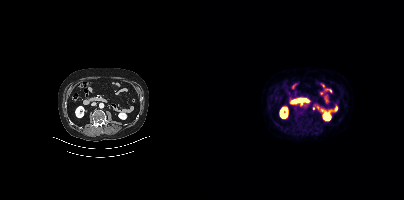
modality: PSMA PET/CT | tracer: [18F]PSMA-1007 | view: axial
Coordinates are pixels of the whole 404×200 image, on the PET (right) panel. Small PSMA-avid focus (2 to 4 PET voxels across) near (center x, center y): (313, 108).